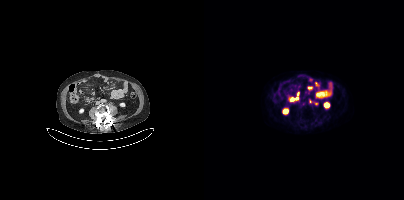
{"modality":"PSMA PET/CT","view":"axial","tracer":"18F","image_size":[404,200],"boxes_on":"pet_panel","coord_format":"x0,y0,x1,y1","lesion_bboxes":[[290,97,298,100],[308,87,312,89]],"small_foci_centers":[[310,101],[297,93],[316,103]]}